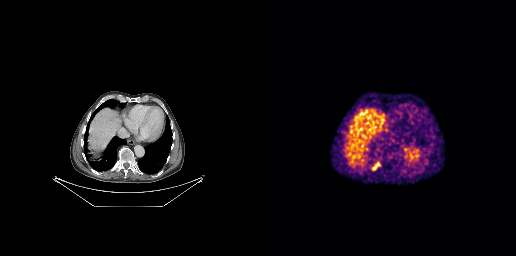
Coordinates are pixels of the whole 516×256 image, on the PET (right) panel. PSMA-avid tumor lesion bounding box (x0,y0,x1,y1): [372,161,380,170].